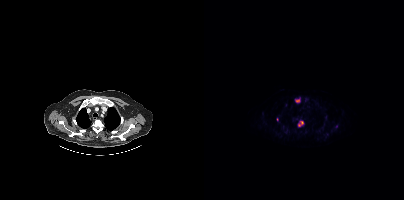
Coordinates are pixels of the whole 404×200 image, on the PET (right) panel. (showing 2 of 3 foci) PSMA-avid tumor lesion bounding boxes (x0, y0)-(x1, y1): (298, 121)-(303, 126); (295, 99)-(300, 102).
modality: PSMA PET/CT | tracer: 18F-PSMA | view: axial